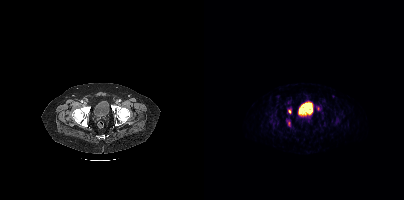
{"modality":"PSMA PET/CT","view":"axial","tracer":"68Ga-PSMA","image_size":[404,200],"boxes_on":"pet_panel","coord_format":"x0,y0,x1,y1","partial":true,"lesion_bboxes":[],"small_foci_centers":[[289,111]]}